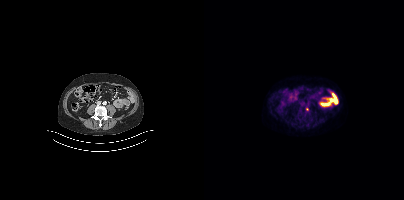
Two-panel axial: CT | PSMA PET, [18F]PSMA-1007 tracer. Slice 129 of 356. Coordinates are pixels of the whole 404×200 image, on the PET (right) panel. Small PSMA-avid focus (2 to 4 PET voxels across) near (center x, center y): (307, 108).